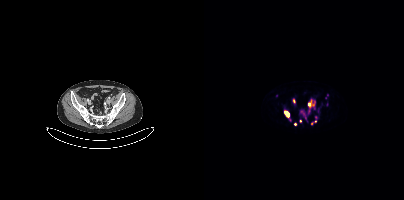
Paired axial CT (left) and PSMA PET (right), [68Ga]Ga-PSMA-11 tracer. PET matrix 200×200, 4.1 mm in-plane voxel size.
Coordinates are pixels of the whole 404×200 image, on the PET (right) panel. PSMA-avid tumor lesion bounding boxes (partial; 3 more foci not listed):
| # | x0 | y0 | x1 | y1 |
|---|---|---|---|---|
| 1 | 308 | 100 | 315 | 113 |
| 2 | 284 | 111 | 289 | 117 |
| 3 | 302 | 112 | 306 | 119 |
Small PSMA-avid foci (2 to 4 PET voxels across) near (center x, center y): (316, 117); (293, 100); (290, 120); (315, 121); (295, 124); (276, 95); (311, 123); (300, 120).